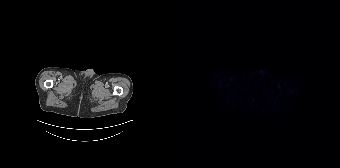
Negative for PSMA-avid disease on this slice.